Left: CT. Right: PSMA PET, same axial level, [18F]PSMA-1007 tracer. Slice 290 of 397.
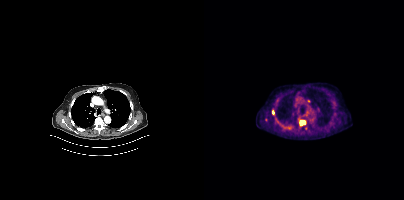
Coordinates are pixels of the whole 404×200 image, on the PET (right) panel. (showing 3 of 4 foci) PSMA-avid tumor lesion bounding box (x0, y0)-(x1, y1): (299, 120)-(305, 126). Small PSMA-avid foci (2 to 4 PET voxels across) near (center x, center y): (272, 112) / (308, 100).